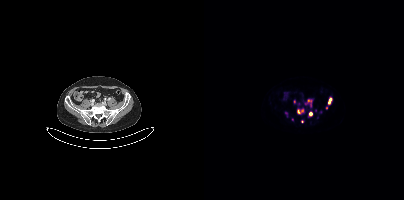
Coordinates are pixels of the whole 404×200 image, on the PET (right) panel. (showing 9 of 11 foci) PSMA-avid tumor lesion bounding boxes (x0, y0)-(x1, y1): (305, 99)-(311, 106) | (329, 99)-(331, 103). Small PSMA-avid foci (2 to 4 PET voxels across) near (center x, center y): (310, 113) | (298, 111) | (286, 112) | (302, 110) | (315, 110) | (302, 121) | (326, 107).